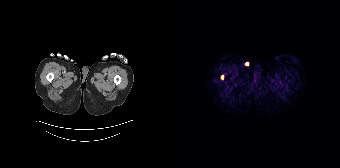
Coordinates are pixels of the whole 340×168 image, on the PET (right) panel. Small PSMA-avid focus (2 to 4 PET voxels across) near (center x, center y): (222, 76).